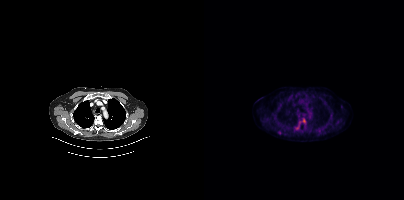
Technique: Paired axial CT (left) and PSMA PET (right), 18F-PSMA tracer. acquired on Siemens Biograph mCT Flow 20.
Findings: Coordinates are pixels of the whole 404×200 image, on the PET (right) panel. PSMA-avid tumor lesion bounding boxes (x0, y0)-(x1, y1): (302, 118)-(305, 122) / (296, 125)-(299, 129). Small PSMA-avid foci (2 to 4 PET voxels across) near (center x, center y): (279, 132) / (299, 122).